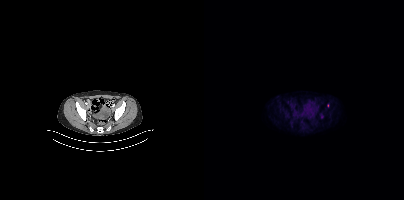
{"modality":"PSMA PET/CT","view":"axial","tracer":"18F","image_size":[404,200],"boxes_on":"pet_panel","coord_format":"x0,y0,x1,y1","lesion_bboxes":[],"small_foci_centers":[[327,105]]}